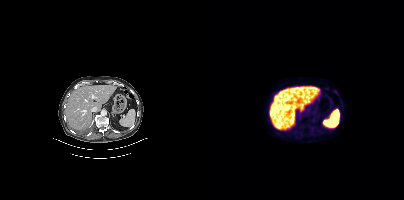
Coordinates are pixels of the whole 404×200 image, on the PET (right) panel. Small PSMA-avid focus (2 to 4 PET voxels across) near (center x, center y): (335, 91).